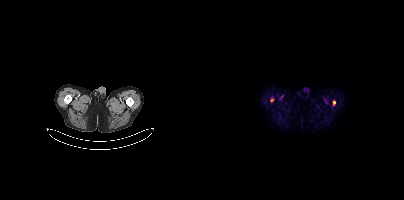
Coordinates are pixels of the whole 404×200 image, on the PET (right) panel. PSMA-avid tumor lesion bounding box (x0, y0)-(x1, y1): (333, 100)-(335, 104). Small PSMA-avid focus (2 to 4 PET voxels across) near (center x, center y): (271, 100).